- Two-panel axial: CT | PSMA PET, 68Ga-PSMA tracer
- PET matrix 168×168, 4.1 mm in-plane voxel size
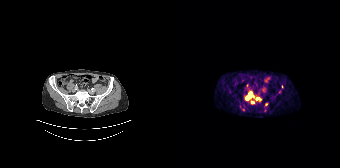
Findings: Coordinates are pixels of the whole 340×168 image, on the PET (right) panel. (showing 6 of 8 foci) PSMA-avid tumor lesion bounding box (x1, y1, x2, y2): x1=246 y1=92 x2=252 y2=99. Small PSMA-avid foci (2 to 4 PET voxels across) near (center x, center y): (243, 109) | (282, 86) | (256, 98) | (260, 99) | (252, 102).